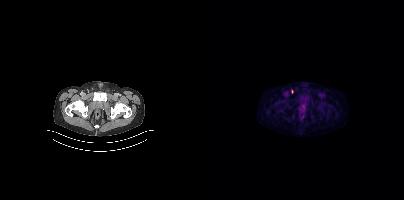
Coordinates are pixels of the whole 404×200 image, on the PET (right) panel. Small PSMA-avid focus (2 to 4 PET voxels across) near (center x, center y): (292, 91).
modality: PSMA PET/CT | tracer: 18F-PSMA | view: axial | PET matrix: 200×200